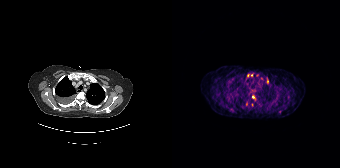
Coordinates are pixels of the whole 340×168 image, on the PET (right) panel. (showing 3 of 6 foci) Small PSMA-avid foci (2 to 4 PET voxels across) near (center x, center y): (253, 96) (252, 104) (251, 74). Two-panel axial: CT | PSMA PET, [68Ga]Ga-PSMA-11 tracer. Slice 126 of 165.